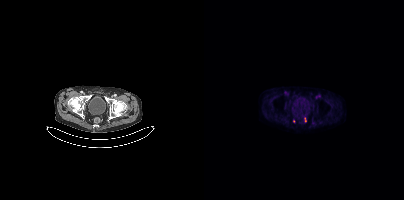
- Paired axial CT (left) and PSMA PET (right), [18F]PSMA-1007 tracer
- acquired on Siemens Biograph mCT Flow 20
- slice 65 of 397
- PET matrix 200×200, 4.1 mm in-plane voxel size
Findings: Coordinates are pixels of the whole 404×200 image, on the PET (right) panel. PSMA-avid tumor lesion bounding box (x0, y0)-(x1, y1): (304, 117)-(306, 121). Small PSMA-avid focus (2 to 4 PET voxels across) near (center x, center y): (293, 121).